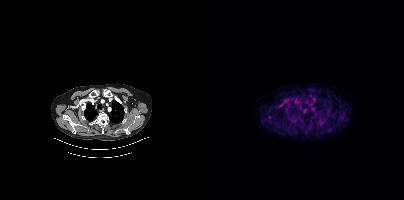
Coordinates are pixels of the whole 404×200 image, on the PET (right) panel. Small PSMA-avid focus (2 to 4 PET voxels across) near (center x, center y): (269, 117).